Left: CT. Right: PSMA PET, same axial level, 18F tracer. Slice 156 of 383. PET matrix 200×200, 4.1 mm in-plane voxel size.
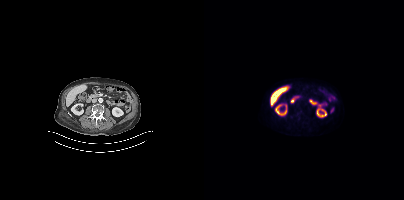
No PSMA-avid tumor lesions on this slice.